- Two-panel axial: CT | PSMA PET, 18F tracer
- acquired on Siemens Biograph mCT Flow 20
- PET matrix 200×200, 4.1 mm in-plane voxel size
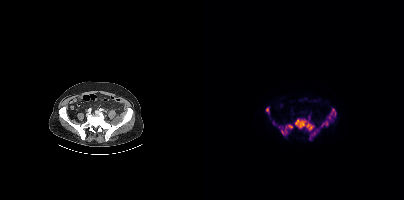
Findings: Coordinates are pixels of the whole 404×200 image, on the PET (right) panel. PSMA-avid tumor lesion bounding boxes (x1, y1, x2, y2): x1=294 y1=118 x2=313 y2=130; x1=320 y1=119 x2=331 y2=127; x1=329 y1=109 x2=336 y2=116; x1=278 y1=126 x2=284 y2=134; x1=309 y1=132 x2=315 y2=138; x1=288 y1=125 x2=292 y2=128; x1=316 y1=128 x2=319 y2=133; x1=266 y1=108 x2=268 y2=112; x1=285 y1=126 x2=286 y2=132. Small PSMA-avid focus (2 to 4 PET voxels across) near (center x, center y): (274, 122).